modality: PSMA PET/CT | tracer: 18F-PSMA | view: axial | PET matrix: 200×200
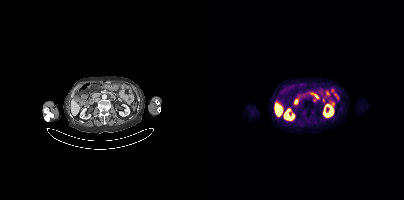
Negative for PSMA-avid disease on this slice.